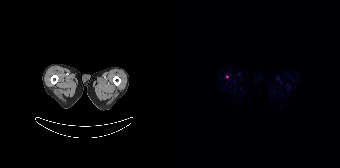
modality: PSMA PET/CT | tracer: 18F | view: axial
Coordinates are pixels of the whole 340×168 image, on the PET (right) panel. Small PSMA-avid focus (2 to 4 PET voxels across) near (center x, center y): (227, 76).